Two-panel axial: CT | PSMA PET, 18F tracer. Slice position z = -1563 mm. PET matrix 200×200, 4.1 mm in-plane voxel size.
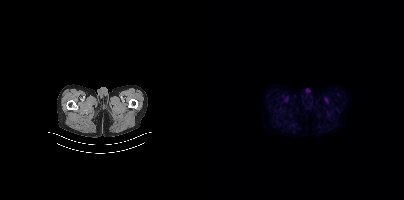
No tumor lesions annotated on this slice.